Paired axial CT (left) and PSMA PET (right), 18F-PSMA tracer. Acquired on Siemens Biograph mCT Flow 20. Slice position z = -1738 mm. PET matrix 200×200, 4.1 mm in-plane voxel size.
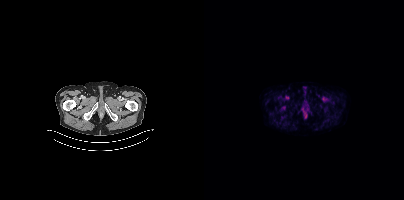
This slice has no annotated PSMA-avid lesion.